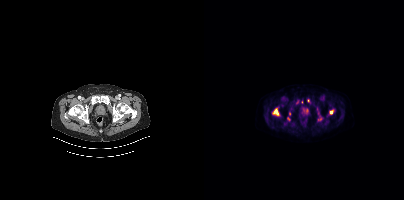
{"modality":"PSMA PET/CT","view":"axial","tracer":"[18F]PSMA-1007","image_size":[404,200],"boxes_on":"pet_panel","coord_format":"x0,y0,x1,y1","partial":true,"lesion_bboxes":[[272,108,279,115],[317,107,318,111]],"small_foci_centers":[[308,100],[307,110],[330,112],[289,113],[319,120],[288,119]]}